Technique: Left: CT. Right: PSMA PET, same axial level, 68Ga tracer.
Note: A rectangle over the head was blacked out to remove identifiable facial features.
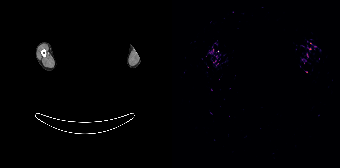
Findings: Negative for PSMA-avid disease on this slice.